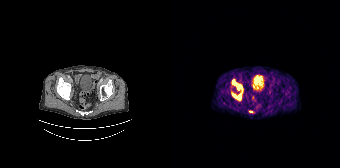
{"modality":"PSMA PET/CT","view":"axial","tracer":"68Ga-PSMA","image_size":[340,168],"boxes_on":"pet_panel","coord_format":"x0,y0,x1,y1","lesion_bboxes":[[233,94,240,99],[232,79,236,84],[237,85,241,89]],"small_foci_centers":[[250,111]]}